Technique: Paired axial CT (left) and PSMA PET (right), 18F tracer. slice 210 of 407.
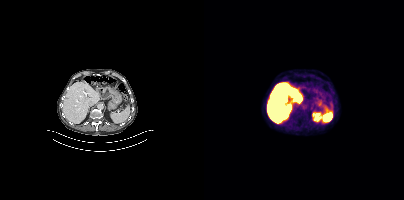
Findings: This slice has no annotated PSMA-avid lesion.